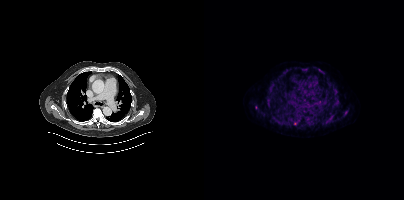
Findings: Coordinates are pixels of the whole 404×200 image, on the PET (right) panel. (showing 10 of 11 foci) PSMA-avid tumor lesion bounding boxes (x0,y0,x1,y1): [293,112,307,125], [327,117,333,122], [270,81,274,86], [344,111,347,115]. Small PSMA-avid foci (2 to 4 PET voxels across) near (center x, center y): (256, 107), (337, 97), (337, 102), (334, 112), (305, 68), (304, 111).
- Left: CT. Right: PSMA PET, same axial level, [18F]PSMA-1007 tracer
- PET matrix 200×200, 4.1 mm in-plane voxel size